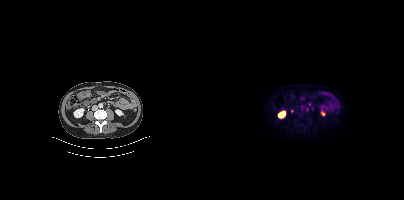
Only PSMA-avid lesion pieces thinner than 2 PET voxels on this slice (not listed).
modality: PSMA PET/CT | tracer: 18F | view: axial | PET matrix: 200×200